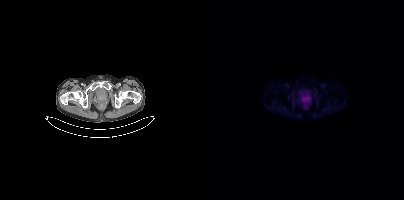
Findings: Coordinates are pixels of the whole 404×200 image, on the PET (right) panel. PSMA-avid tumor lesion bounding box (x0, y0)-(x1, y1): (301, 96)-(310, 101).
- Paired axial CT (left) and PSMA PET (right), 18F-PSMA tracer
- acquired on Siemens Biograph mCT Flow 20
- PET matrix 200×200, 4.1 mm in-plane voxel size